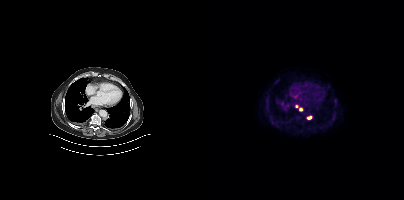
modality: PSMA PET/CT | tracer: 18F-PSMA | view: axial
Coordinates are pixels of the whole 404×200 image, on the PET (right) panel. PSMA-avid tumor lesion bounding box (x1, y1, x2, y2): x1=307 y1=116 x2=311 y2=119. Small PSMA-avid foci (2 to 4 PET voxels across) near (center x, center y): (296, 106) | (301, 109).